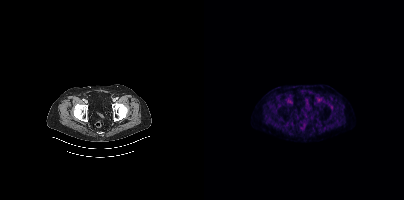
No tumor lesions annotated on this slice.
modality: PSMA PET/CT | tracer: 18F-PSMA | view: axial | PET matrix: 200×200